Two-panel axial: CT | PSMA PET, 18F-PSMA tracer. Acquired on Siemens Biograph 64-4R TruePoint.
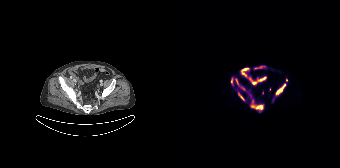
Coordinates are pixels of the whole 340×168 image, on the PET (right) panel. (showing 8 of 10 foci) PSMA-avid tumor lesion bounding boxes (x0,y0,x1,y1): [250,99,263,112]; [275,83,286,95]; [235,79,246,91]; [238,91,245,101]; [231,78,233,85]. Small PSMA-avid foci (2 to 4 PET voxels across) near (center x, center y): (250, 95); (286, 80); (262, 92).